- Paired axial CT (left) and PSMA PET (right), 18F tracer
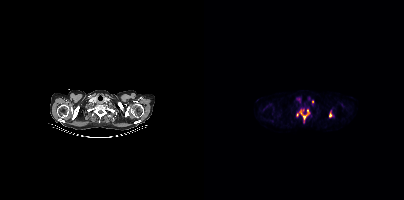
Findings: Coordinates are pixels of the whole 404×200 image, on the PET (right) panel. PSMA-avid tumor lesion bounding boxes (x0,y0,x1,y1): [300,110,309,120]; [329,113,332,117]. Small PSMA-avid foci (2 to 4 PET voxels across) near (center x, center y): (312, 101); (297, 114).